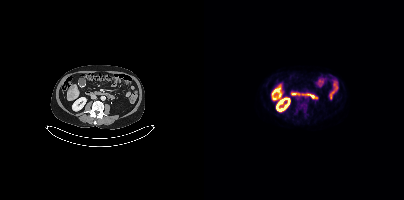
Technique: Paired axial CT (left) and PSMA PET (right), 18F tracer. PET matrix 200×200, 4.1 mm in-plane voxel size.
Findings: This slice has no annotated PSMA-avid lesion.